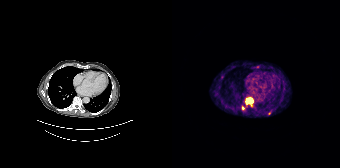
Paired axial CT (left) and PSMA PET (right), 68Ga tracer. Acquired on Siemens Biograph 64-4R TruePoint. Slice 134 of 195.
Coordinates are pixels of the whole 340×168 image, on the PET (right) panel. PSMA-avid tumor lesion bounding boxes:
| # | x0 | y0 | x1 | y1 |
|---|---|---|---|---|
| 1 | 246 | 98 | 252 | 103 |
Small PSMA-avid foci (2 to 4 PET voxels across) near (center x, center y): (243, 107); (269, 113).